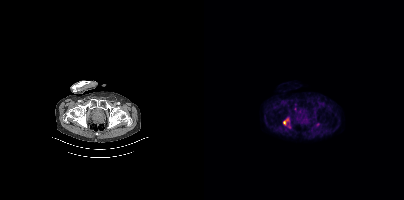
Technique: Two-panel axial: CT | PSMA PET, [18F]PSMA-1007 tracer. slice 81 of 411. PET matrix 200×200, 4.1 mm in-plane voxel size.
Findings: Coordinates are pixels of the whole 404×200 image, on the PET (right) panel. (showing 3 of 4 foci) PSMA-avid tumor lesion bounding boxes (x0, y0)-(x1, y1): (283, 118)-(289, 125) | (294, 107)-(296, 111). Small PSMA-avid focus (2 to 4 PET voxels across) near (center x, center y): (318, 124).